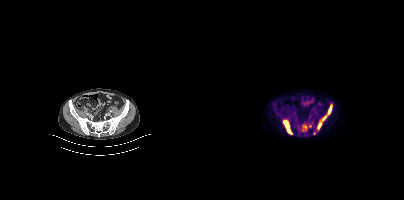
Coordinates are pixels of the whole 404×200 image, on the PET (right) panel. (showing 3 of 6 foci) PSMA-avid tumor lesion bounding boxes (x0, y0)-(x1, y1): (318, 105)-(331, 129) / (283, 120)-(292, 134) / (303, 125)-(306, 129).